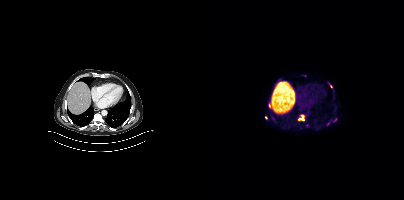
modality: PSMA PET/CT | tracer: 18F-PSMA | view: axial | PET matrix: 200×200
Coordinates are pixels of the whole 404×200 image, on the PET (right) panel. (showing 6 of 7 foci) PSMA-avid tumor lesion bounding box (x0, y0)-(x1, y1): (298, 114)-(304, 121). Small PSMA-avid foci (2 to 4 PET voxels across) near (center x, center y): (269, 105) / (266, 117) / (331, 86) / (335, 120) / (327, 123).